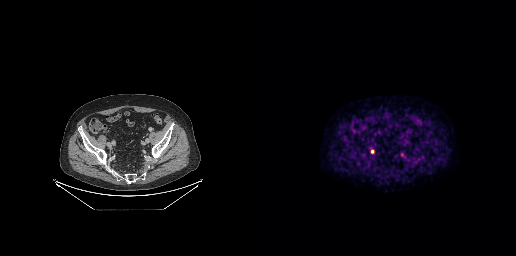
Coordinates are pixels of the whole 516×256 image, on the PET (right) panel. Small PSMA-avid focus (2 to 4 PET voxels across) near (center x, center y): (372, 151). Paired axial CT (left) and PSMA PET (right), [18F]PSMA-1007 tracer.